- Paired axial CT (left) and PSMA PET (right), [18F]PSMA-1007 tracer
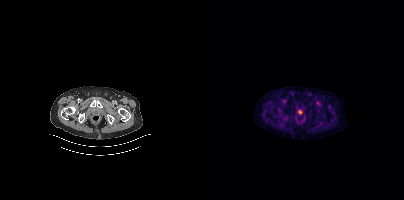
Findings: No PSMA-avid tumor lesions on this slice.